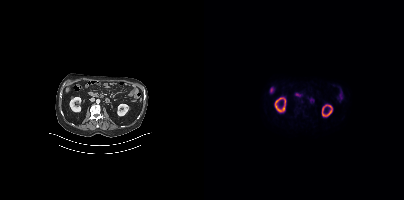
Findings: This slice has no annotated PSMA-avid lesion.
Technique: Left: CT. Right: PSMA PET, same axial level, 18F tracer. PET matrix 200×200, 4.1 mm in-plane voxel size.